modality: PSMA PET/CT | tracer: 18F-PSMA | view: axial | PET matrix: 200×200
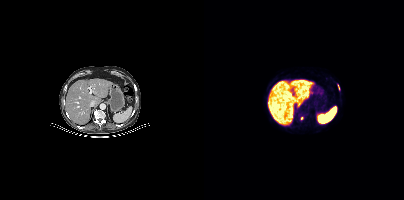
Coordinates are pixels of the whole 404×200 image, on the PET (right) panel. (showing 1 of 3 foci) Small PSMA-avid focus (2 to 4 PET voxels across) near (center x, center y): (301, 118).